Paired axial CT (left) and PSMA PET (right), [18F]PSMA-1007 tracer. Acquired on Siemens Biograph mCT Flow 20. Slice position z = -58 mm. PET matrix 200×200, 4.1 mm in-plane voxel size.
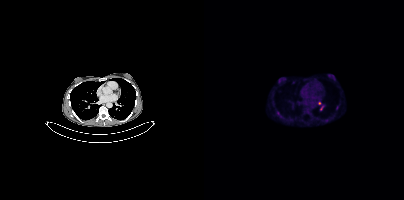
Coordinates are pixels of the whole 404×200 image, on the PET (right) panel. PSMA-avid tumor lesion bounding box (x0,y0,x1,y1): [277,111,280,115]. Small PSMA-avid foci (2 to 4 PET voxels across) near (center x, center y): (319, 103); (337, 107); (326, 120); (293, 82).